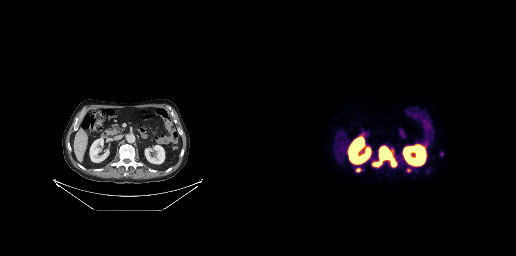
Coordinates are pixels of the whole 516×256 image, on the PET (right) panel. PSMA-avid tumor lesion bounding boxes (x1, y1, x2, y2): x1=380 y1=147 x2=396 y2=166 / x1=372 y1=160 x2=380 y2=166 / x1=356 y1=168 x2=360 y2=172. Small PSMA-avid foci (2 to 4 PET voxels across) near (center x, center y): (408, 170) / (441, 154).